- Paired axial CT (left) and PSMA PET (right), 18F tracer
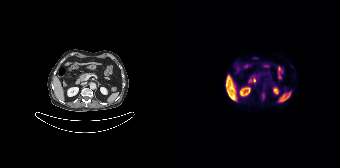
Findings: Only PSMA-avid lesion pieces thinner than 2 PET voxels on this slice (not listed).